Left: CT. Right: PSMA PET, same axial level, 18F-PSMA tracer. Acquired on Siemens Biograph 64-4R TruePoint. PET matrix 168×168, 4.1 mm in-plane voxel size.
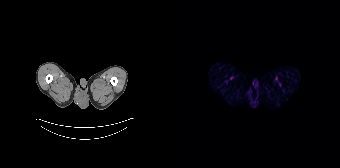
No PSMA-avid tumor lesions on this slice.